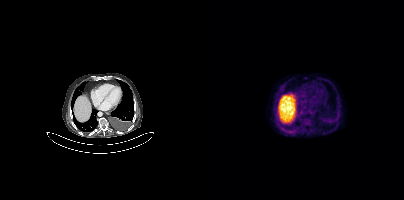
No tumor lesions annotated on this slice. Two-panel axial: CT | PSMA PET, [18F]PSMA-1007 tracer. Slice position z = -1152 mm.